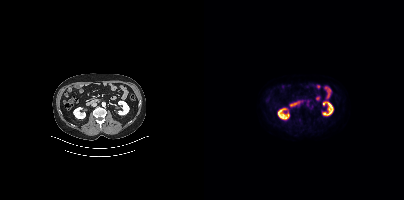
- Left: CT. Right: PSMA PET, same axial level, 18F tracer
- slice 189 of 442
- PET matrix 200×200, 4.1 mm in-plane voxel size
Findings: No PSMA-avid tumor lesions on this slice.